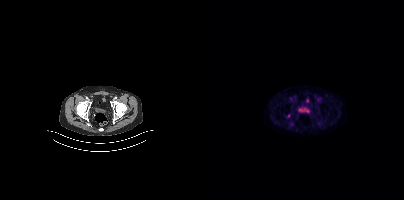
{"modality":"PSMA PET/CT","view":"axial","tracer":"[18F]PSMA-1007","image_size":[404,200],"boxes_on":"pet_panel","coord_format":"x0,y0,x1,y1","lesion_bboxes":[],"small_foci_centers":[[288,115]]}